Two-panel axial: CT | PSMA PET, 18F tracer. Acquired on Siemens Biograph mCT Flow 20.
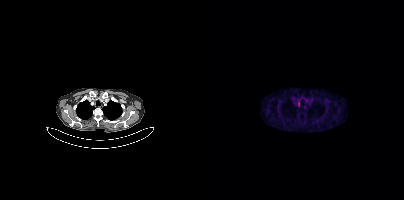
Coordinates are pixels of the whole 404×200 image, on the PET (right) panel. PSMA-avid tumor lesion bounding boxes:
| # | x0 | y0 | x1 | y1 |
|---|---|---|---|---|
| 1 | 298 | 101 | 299 | 106 |